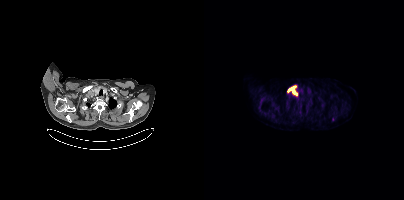
Coordinates are pixels of the whole 404×200 image, on the PET (right) panel. PSMA-avid tumor lesion bounding box (x0,y0,x1,y1): [288,86,297,95].